Paired axial CT (left) and PSMA PET (right), [18F]PSMA-1007 tracer. Acquired on Siemens Biograph mCT Flow 20. PET matrix 200×200, 4.1 mm in-plane voxel size.
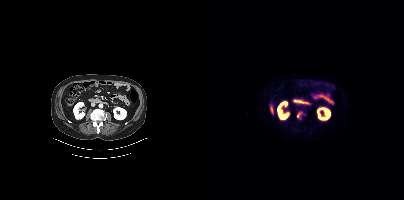
Coordinates are pixels of the whole 404×200 image, on the PET (right) panel. PSMA-avid tumor lesion bounding box (x0, y0)-(x1, y1): (297, 112)-(301, 118).